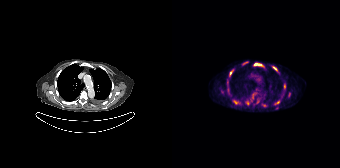
Technique: Paired axial CT (left) and PSMA PET (right), 68Ga tracer. acquired on Siemens Biograph 64-4R TruePoint. slice 127 of 165. PET matrix 168×168, 4.1 mm in-plane voxel size.
Findings: Coordinates are pixels of the whole 340×168 image, on the PET (right) panel. (showing 7 of 10 foci) PSMA-avid tumor lesion bounding boxes (x0, y0)-(x1, y1): (253, 63)-(263, 66); (273, 66)-(279, 73). Small PSMA-avid foci (2 to 4 PET voxels across) near (center x, center y): (235, 101); (244, 63); (284, 86); (230, 73); (278, 101).